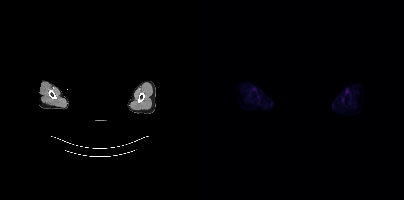
No PSMA-avid tumor lesions on this slice.
Privacy masking over the head, with the pixels inside a rectangle set to black.